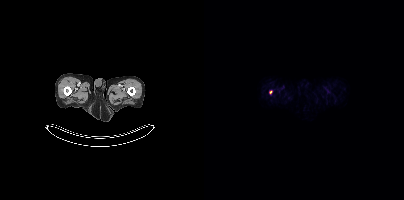
Technique: Paired axial CT (left) and PSMA PET (right), 18F tracer. PET matrix 200×200, 4.1 mm in-plane voxel size.
Findings: Coordinates are pixels of the whole 404×200 image, on the PET (right) panel. Small PSMA-avid focus (2 to 4 PET voxels across) near (center x, center y): (270, 92).